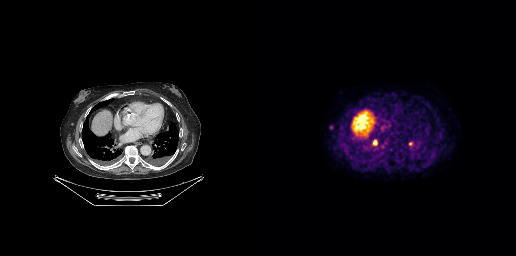
Paired axial CT (left) and PSMA PET (right), 18F tracer. PET matrix 256×256, 2.7 mm in-plane voxel size. Coordinates are pixels of the whole 516×256 image, on the PET (right) panel. PSMA-avid tumor lesion bounding boxes (x0, y0)-(x1, y1): (373, 140)-(377, 145) / (408, 142)-(413, 146) / (329, 125)-(333, 129). Small PSMA-avid focus (2 to 4 PET voxels across) near (center x, center y): (382, 146).